Left: CT. Right: PSMA PET, same axial level, 18F tracer. Slice position z = -952 mm. PET matrix 200×200, 4.1 mm in-plane voxel size.
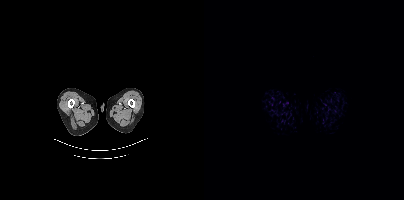
This slice has no annotated PSMA-avid lesion.